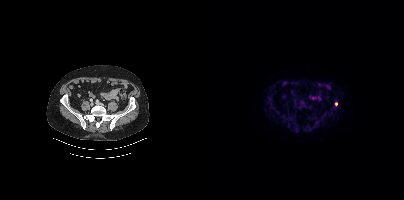
Findings: Coordinates are pixels of the whole 404×200 image, on the PET (right) panel. (showing 6 of 7 foci) PSMA-avid tumor lesion bounding boxes (x1, y1, x2, y2): x1=265 y1=98 x2=274 y2=108 | x1=326 y1=109 x2=331 y2=115 | x1=313 y1=120 x2=318 y2=127 | x1=299 y1=106 x2=303 y2=109. Small PSMA-avid foci (2 to 4 PET voxels across) near (center x, center y): (277, 111) | (336, 103).
Technique: Left: CT. Right: PSMA PET, same axial level, 18F tracer. PET matrix 200×200, 4.1 mm in-plane voxel size.